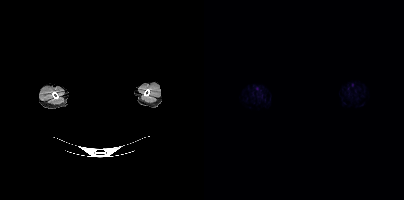
No PSMA-avid tumor lesions on this slice. Left: CT. Right: PSMA PET, same axial level, 18F-PSMA tracer. Acquired on Siemens Biograph mCT Flow 20. PET matrix 200×200, 4.1 mm in-plane voxel size. The head region is masked for de-identification.